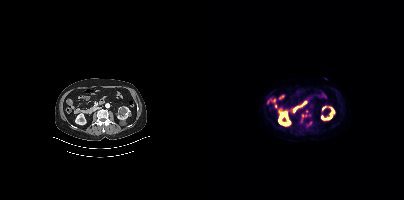
Left: CT. Right: PSMA PET, same axial level, 18F tracer. Slice 170 of 407. PET matrix 200×200, 4.1 mm in-plane voxel size.
Coordinates are pixels of the whole 404×200 image, on the PET (right) panel. PSMA-avid tumor lesion bounding boxes (partial; 1 more focus not listed):
| # | x0 | y0 | x1 | y1 |
|---|---|---|---|---|
| 1 | 300 | 115 | 303 | 123 |
Small PSMA-avid foci (2 to 4 PET voxels across) near (center x, center y): (307, 111); (305, 115).